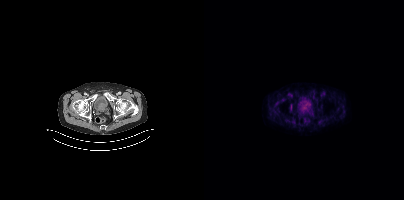
Two-panel axial: CT | PSMA PET, 18F tracer. Acquired on Siemens Biograph mCT Flow 20.
Coordinates are pixels of the whole 404×200 image, on the PET (right) panel. PSMA-avid tumor lesion bounding boxes:
| # | x0 | y0 | x1 | y1 |
|---|---|---|---|---|
| 1 | 290 | 104 | 292 | 109 |